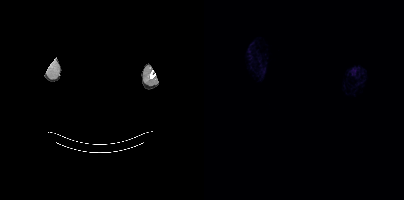
Technique: Two-panel axial: CT | PSMA PET, [18F]PSMA-1007 tracer. slice position z = -288 mm.
Note: The head region is masked for de-identification.
Findings: This slice has no annotated PSMA-avid lesion.